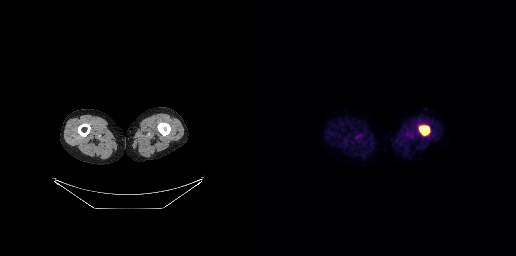
Coordinates are pixels of the whole 516×256 image, on the PET (right) panel. PSMA-avid tumor lesion bounding box (x1, y1, x2, y2): x1=419 y1=125 x2=429 y2=135.
modality: PSMA PET/CT | tracer: 18F-PSMA | view: axial